Paired axial CT (left) and PSMA PET (right), 18F-PSMA tracer.
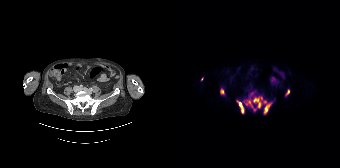
Coordinates are pixels of the whole 340×168 image, on the PET (right) panel. PSMA-avid tumor lesion bounding boxes (x1, y1, x2, y2): x1=243 y1=93 x2=271 y2=114; x1=236 y1=100 x2=244 y2=113; x1=220 y1=88 x2=224 y2=94; x1=286 y1=90 x2=289 y2=95. Small PSMA-avid focus (2 to 4 PET voxels across) near (center x, center y): (202, 79).